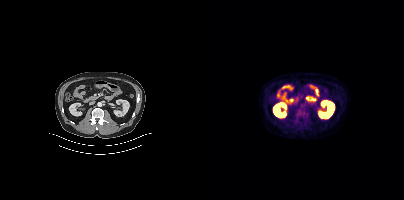
- Two-panel axial: CT | PSMA PET, 18F-PSMA tracer
- acquired on Siemens Biograph mCT Flow 20
Findings: No tumor lesions annotated on this slice.